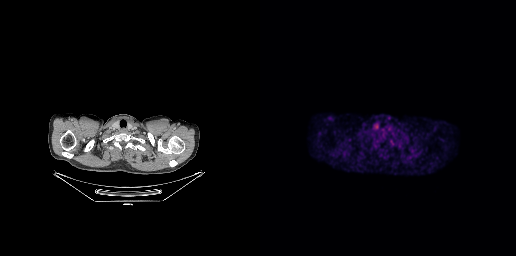
- Two-panel axial: CT | PSMA PET, 18F tracer
- slice 227 of 263
- PET matrix 256×256, 2.7 mm in-plane voxel size
Findings: No tumor lesions annotated on this slice.